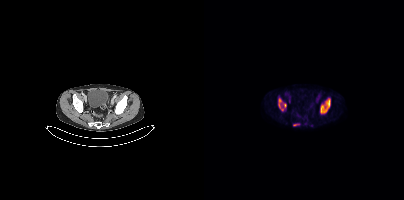
- Two-panel axial: CT | PSMA PET, 18F tracer
- acquired on Siemens Biograph mCT Flow 20
- slice 80 of 403
Findings: Coordinates are pixels of the whole 404×200 image, on the PET (right) panel. PSMA-avid tumor lesion bounding boxes (x1, y1, x2, y2): x1=320 y1=98 x2=330 y2=113 / x1=278 y1=98 x2=286 y2=110 / x1=293 y1=124 x2=298 y2=125.